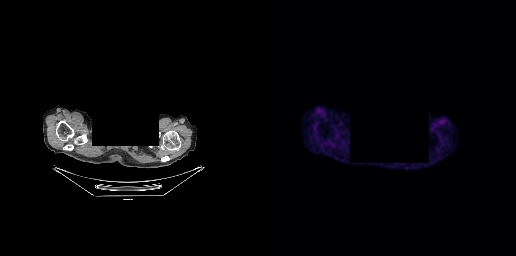
Coordinates are pixels of the whole 516×256 image, on the PET (right) panel. Small PSMA-avid focus (2 to 4 PET voxels across) near (center x, center y): (437, 149). Face de-identified by blanking a block of the head. Left: CT. Right: PSMA PET, same axial level, [18F]PSMA-1007 tracer.